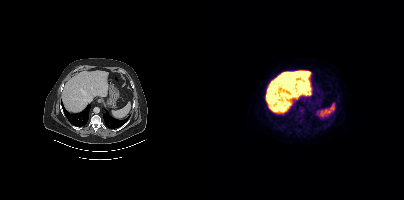
Technique: Paired axial CT (left) and PSMA PET (right), [18F]PSMA-1007 tracer.
Findings: Negative for PSMA-avid disease on this slice.